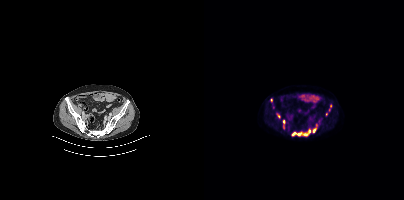
modality: PSMA PET/CT | tracer: 18F | view: axial | PET matrix: 200×200
Coordinates are pixels of the whole 404×200 image, on the PET (right) panel. (showing 8 of 9 foci) PSMA-avid tumor lesion bounding boxes (x0,y0,x1,y1): [291,129,310,136] [313,128,316,132] [277,113,280,118]. Small PSMA-avid foci (2 to 4 PET voxels across) near (center x, center y): (284, 121) (316, 125) (326, 114) (271, 100) (330, 105).